modality: PSMA PET/CT | tracer: 18F | view: axial
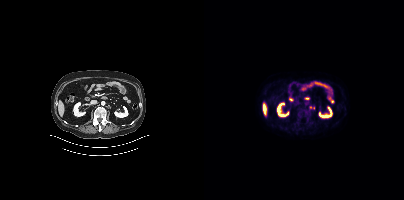
Coordinates are pixels of the whole 404×200 image, on the PET (right) panel. Small PSMA-avid foci (2 to 4 PET voxels across) near (center x, center y): (310, 107) / (313, 107).